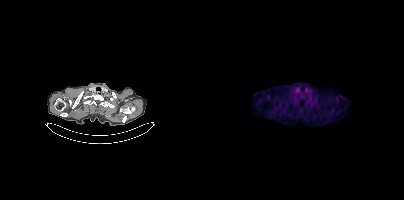
This slice has no annotated PSMA-avid lesion.